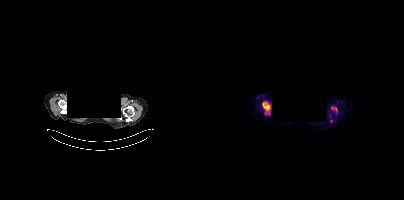
Findings: Coordinates are pixels of the whole 404×200 image, on the PET (right) panel. (showing 2 of 4 foci) PSMA-avid tumor lesion bounding boxes (x0,y0,x1,y1): [262,102,270,113]; [331,107,337,111].
Technique: Two-panel axial: CT | PSMA PET, 18F tracer. slice 320 of 373. PET matrix 200×200, 4.1 mm in-plane voxel size.
Note: Facial anatomy redacted by setting a rectangular region of the head to black.